Left: CT. Right: PSMA PET, same axial level, 18F tracer. Slice 37 of 466. PET matrix 200×200, 4.1 mm in-plane voxel size.
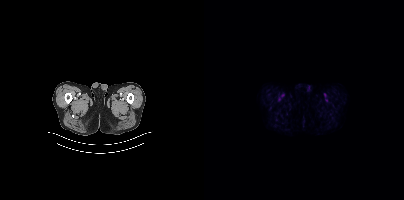
No tumor lesions annotated on this slice.